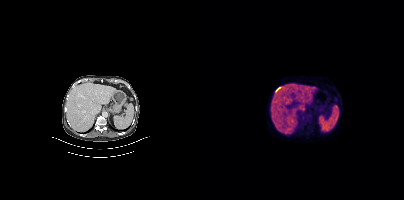
Findings: No PSMA-avid tumor lesions on this slice.
Technique: Two-panel axial: CT | PSMA PET, 18F tracer. acquired on Siemens Biograph mCT Flow 20. PET matrix 200×200, 4.1 mm in-plane voxel size.